Left: CT. Right: PSMA PET, same axial level, [18F]PSMA-1007 tracer. Acquired on Siemens Biograph mCT Flow 20. PET matrix 200×200, 4.1 mm in-plane voxel size.
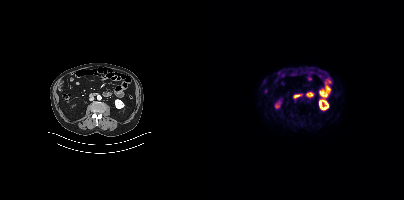
No tumor lesions annotated on this slice.